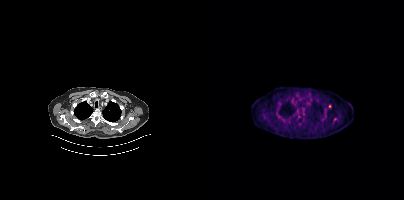
Coordinates are pixels of the whole 404×200 image, on the PET (right) panel. (showing 1 of 2 foci) Small PSMA-avid focus (2 to 4 PET voxels across) near (center x, center y): (330, 106). Paired axial CT (left) and PSMA PET (right), 18F-PSMA tracer. Acquired on Siemens Biograph mCT Flow 20.